modality: PSMA PET/CT | tracer: [68Ga]Ga-PSMA-11 | view: axial
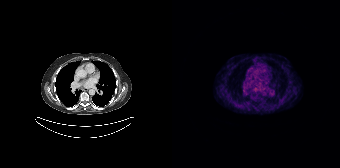
Negative for PSMA-avid disease on this slice.